- Paired axial CT (left) and PSMA PET (right), [18F]PSMA-1007 tracer
- PET matrix 200×200, 4.1 mm in-plane voxel size
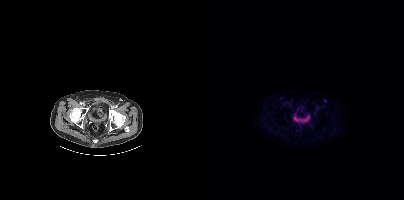
Findings: This slice has no annotated PSMA-avid lesion.